Two-panel axial: CT | PSMA PET, [18F]PSMA-1007 tracer.
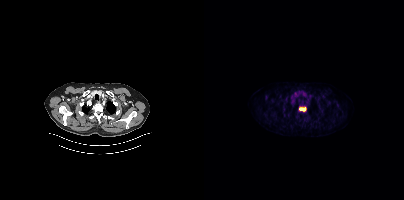
Coordinates are pixels of the whole 404×200 image, on the PET (right) panel. PSMA-avid tumor lesion bounding box (x1, y1, x2, y2): x1=299 y1=107 x2=306 y2=111.